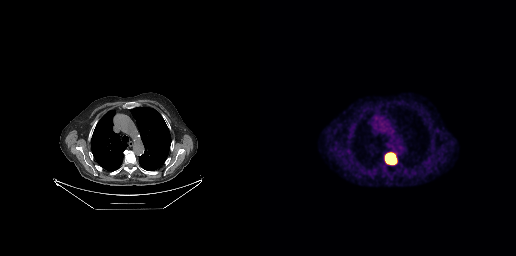
Coordinates are pixels of the whole 516×256 image, on the PET (right) panel. PSMA-avid tumor lesion bounding box (x1, y1, x2, y2): x1=385 y1=152 x2=397 y2=164.